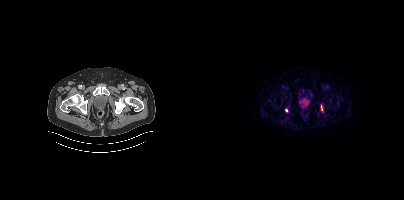
Coordinates are pixels of the whole 404×200 image, on the PET (right) panel. PSMA-avid tumor lesion bounding box (x0,y0,x1,y1): [321,105,323,111]. Small PSMA-avid focus (2 to 4 PET voxels across) near (center x, center y): (286, 110).